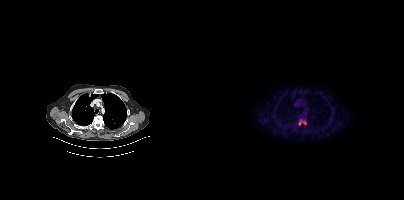
modality: PSMA PET/CT | tracer: 18F | view: axial
Coordinates are pixels of the whole 404×200 image, on the PET (right) panel. PSMA-avid tumor lesion bounding box (x1, y1, x2, y2): x1=299 y1=119 x2=306 y2=125.